modality: PSMA PET/CT | tracer: 68Ga | view: axial
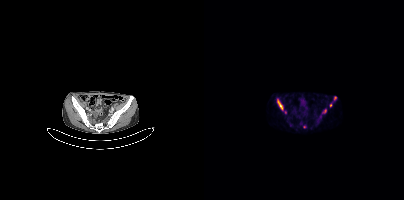
Coordinates are pixels of the whole 404×200 image, on the PET (right) panel. PSMA-avid tumor lesion bounding boxes (x0, y0)-(x1, y1): (277, 99)-(286, 113); (322, 109)-(326, 113); (334, 96)-(336, 100). Small PSMA-avid foci (2 to 4 PET voxels across) near (center x, center y): (304, 127); (330, 105).